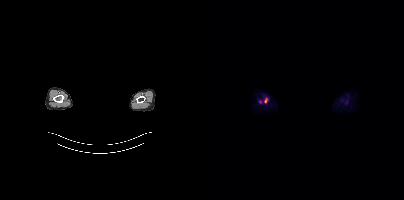
Two-panel axial: CT | PSMA PET, 18F-PSMA tracer. Acquired on Siemens Biograph mCT Flow 20. Slice position z = -869 mm. PET matrix 200×200, 4.1 mm in-plane voxel size. Any black rectangle over the head is a privacy mask, not anatomy. Coordinates are pixels of the whole 404×200 image, on the PET (right) panel. PSMA-avid tumor lesion bounding box (x0,y0,x1,y1): [265,98,267,102]. Small PSMA-avid focus (2 to 4 PET voxels across) near (center x, center y): (259, 101).